Paired axial CT (left) and PSMA PET (right), 18F tracer. Acquired on Siemens Biograph mCT Flow 20. PET matrix 200×200, 4.1 mm in-plane voxel size.
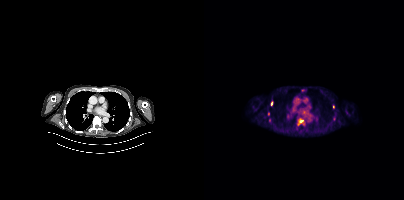
Coordinates are pixels of the whole 404×200 image, on the PET (right) panel. PSMA-avid tumor lesion bounding boxes (partial; 2 more foci not listed):
| # | x0 | y0 | x1 | y1 |
|---|---|---|---|---|
| 1 | 298 | 119 | 303 | 124 |
| 2 | 271 | 101 | 272 | 105 |
Small PSMA-avid focus (2 to 4 PET voxels across) near (center x, center y): (333, 106).